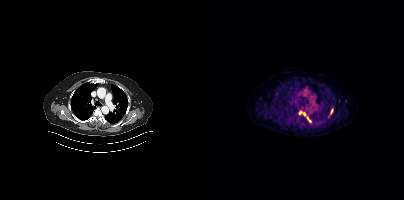
Left: CT. Right: PSMA PET, same axial level, 18F tracer.
Coordinates are pixels of the whole 404×200 image, on the PET (right) panel. PSMA-avid tumor lesion bounding boxes (partial; 3 more foci not listed):
| # | x0 | y0 | x1 | y1 |
|---|---|---|---|---|
| 1 | 299 | 111 | 311 | 122 |
| 2 | 330 | 108 | 333 | 114 |
Small PSMA-avid focus (2 to 4 PET voxels across) near (center x, center y): (260, 97).